- Two-panel axial: CT | PSMA PET, [18F]PSMA-1007 tracer
- acquired on Siemens Biograph mCT Flow 20
- PET matrix 200×200, 4.1 mm in-plane voxel size
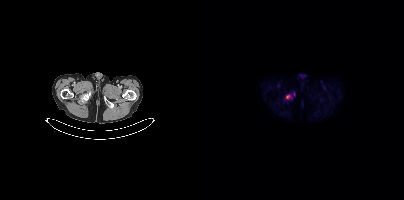
Findings: Coordinates are pixels of the whole 404×200 image, on the PET (right) panel. Small PSMA-avid focus (2 to 4 PET voxels across) near (center x, center y): (287, 96).